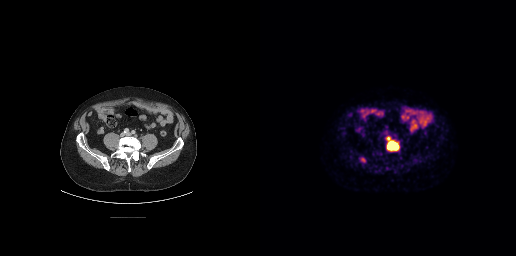
{"modality":"PSMA PET/CT","view":"axial","tracer":"[18F]PSMA-1007","image_size":[516,256],"boxes_on":"pet_panel","coord_format":"x0,y0,x1,y1","lesion_bboxes":[[386,136,399,151],[361,158,365,162]]}